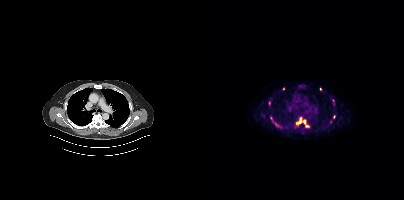
Technique: Two-panel axial: CT | PSMA PET, [18F]PSMA-1007 tracer. acquired on Siemens Biograph mCT Flow 20. slice 319 of 444. PET matrix 200×200, 4.1 mm in-plane voxel size.
Findings: Coordinates are pixels of the whole 404×200 image, on the PET (right) panel. (showing 2 of 5 foci) PSMA-avid tumor lesion bounding box (x1, y1, x2, y2): x1=296 y1=117 x2=309 y2=127. Small PSMA-avid focus (2 to 4 PET voxels across) near (center x, center y): (320, 88).